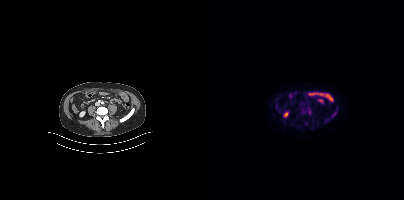
{"modality":"PSMA PET/CT","view":"axial","tracer":"[18F]PSMA-1007","image_size":[404,200],"boxes_on":"pet_panel","coord_format":"x0,y0,x1,y1","lesion_bboxes":[[332,112,336,116]]}